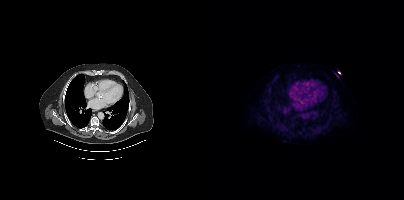
- Left: CT. Right: PSMA PET, same axial level, 18F tracer
- acquired on Siemens Biograph mCT Flow 20
- PET matrix 200×200, 4.1 mm in-plane voxel size
Findings: No tumor lesions annotated on this slice.